Left: CT. Right: PSMA PET, same axial level, 18F-PSMA tracer. Acquired on Siemens Biograph mCT Flow 20.
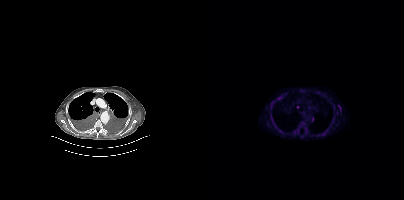
Coordinates are pixels of the whole 404×200 image, on the PET (right) panel. (showing 6 of 7 foci) Small PSMA-avid foci (2 to 4 PET voxels across) near (center x, center y): (271, 103) (312, 119) (280, 130) (323, 133) (279, 97) (297, 107).